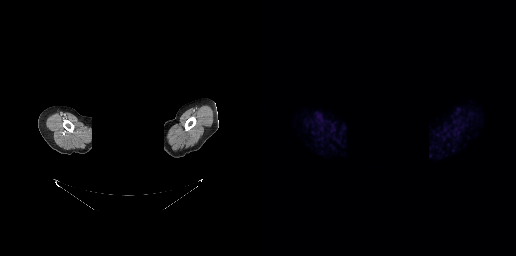
Face de-identified by blanking a block of the head.
This slice has no annotated PSMA-avid lesion.